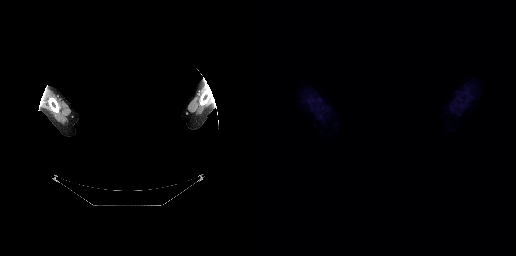
The head region is masked for de-identification. Two-panel axial: CT | PSMA PET, [18F]PSMA-1007 tracer. Negative for PSMA-avid disease on this slice.